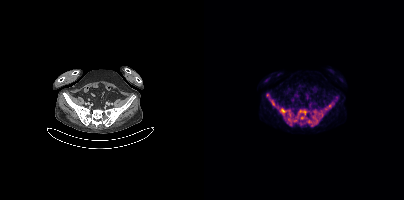
Coordinates are pixels of the whole 404×200 image, on the PET (right) panel. (showing 8 of 9 foci) PSMA-avid tumor lesion bounding boxes (x0, y0)-(x1, y1): (285, 111)-(307, 125) / (306, 116)-(320, 126) / (271, 100)-(278, 107). Small PSMA-avid foci (2 to 4 PET voxels across) near (center x, center y): (283, 110) / (301, 123) / (267, 95) / (329, 105) / (300, 111). Two-panel axial: CT | PSMA PET, [18F]PSMA-1007 tracer. PET matrix 200×200, 4.1 mm in-plane voxel size.